modality: PSMA PET/CT | tracer: 68Ga-PSMA | view: axial
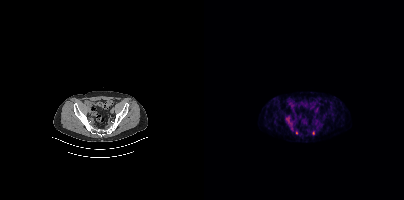
Coordinates are pixels of the whole 404×200 image, on the PET (right) panel. (showing 1 of 2 foci) Small PSMA-avid focus (2 to 4 PET voxels across) near (center x, center y): (296, 132).